modality: PSMA PET/CT | tracer: 18F | view: axial
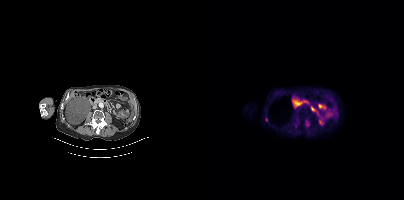
Coordinates are pixels of the whole 404×200 image, on the PET (right) panel. Small PSMA-avid focus (2 to 4 PET voxels across) near (center x, center y): (266, 119).